Paired axial CT (left) and PSMA PET (right), 18F-PSMA tracer. Acquired on Siemens Biograph mCT Flow 20.
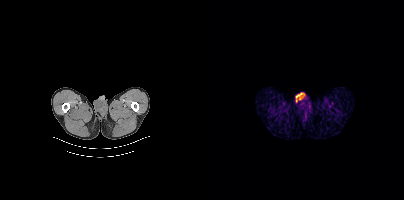
This slice has no annotated PSMA-avid lesion.